Two-panel axial: CT | PSMA PET, [18F]PSMA-1007 tracer. Acquired on Siemens Biograph mCT Flow 20. PET matrix 200×200, 4.1 mm in-plane voxel size.
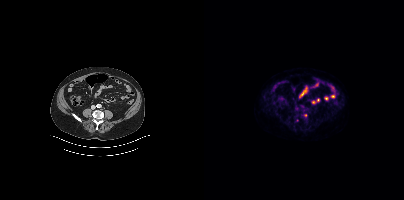
Only PSMA-avid lesion pieces thinner than 2 PET voxels on this slice (not listed).